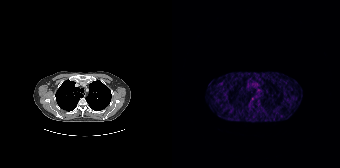
Coordinates are pixels of the whole 340×168 image, on the PET (right) panel. Small PSMA-avid focus (2 to 4 PET voxels across) near (center x, center y): (252, 98).